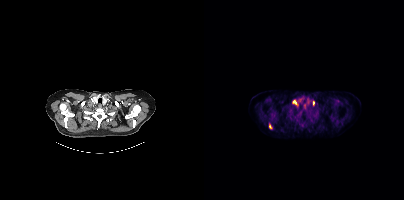
Coordinates are pixels of the whole 404×200 image, on the PET (right) panel. PSMA-avid tumor lesion bounding boxes (x0, y0)-(x1, y1): (293, 100)-(296, 104) / (313, 101)-(314, 105). Small PSMA-avid focus (2 to 4 PET voxels across) near (center x, center y): (270, 126).